modality: PSMA PET/CT | tracer: 18F-PSMA | view: axial
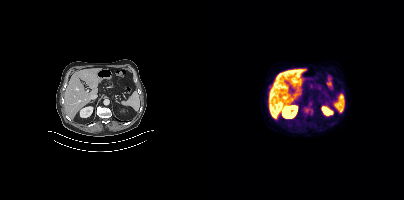
Coordinates are pixels of the whole 404×200 image, on the PET (right) panel. Small PSMA-avid foci (2 to 4 PET voxels across) near (center x, center y): (306, 109); (332, 123).